Paired axial CT (left) and PSMA PET (right), 18F-PSMA tracer. Slice position z = -1440 mm.
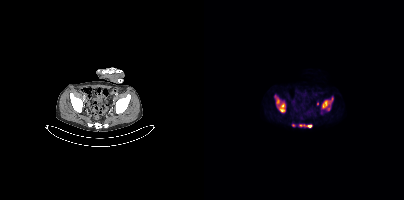
Coordinates are pixels of the whole 404×200 image, on the PET (right) panel. PSMA-avid tumor lesion bounding boxes (x1, y1, x2, y2): x1=274 y1=95 x2=285 y2=112 / x1=322 y1=97 x2=333 y2=110 / x1=299 y1=124 x2=312 y2=127. Small PSMA-avid foci (2 to 4 PET voxels across) near (center x, center y): (293, 125) / (317, 103).